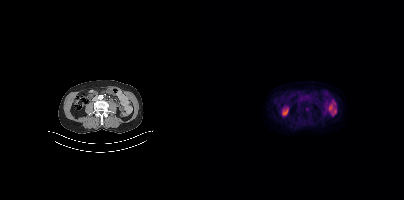
Coordinates are pixels of the whole 404×200 image, on the PET (right) panel. Small PSMA-avid focus (2 to 4 PET voxels across) near (center x, center y): (307, 108).
modality: PSMA PET/CT | tracer: 18F | view: axial | PET matrix: 200×200